- Paired axial CT (left) and PSMA PET (right), 18F tracer
- PET matrix 200×200, 4.1 mm in-plane voxel size
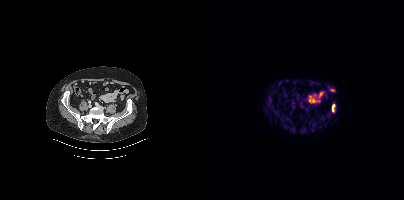
Findings: Coordinates are pixels of the whole 404×200 image, on the PET (right) panel. PSMA-avid tumor lesion bounding box (x0, y0)-(x1, y1): (332, 104)-(335, 112).